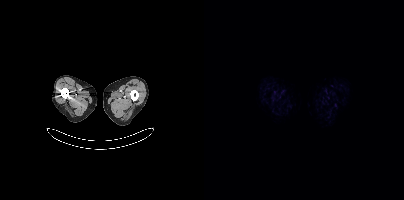
{"image_size":[404,200],"boxes_on":"pet_panel","coord_format":"x0,y0,x1,y1","psma_avid_lesions":false,"modality":"PSMA PET/CT","view":"axial","tracer":"18F-PSMA"}